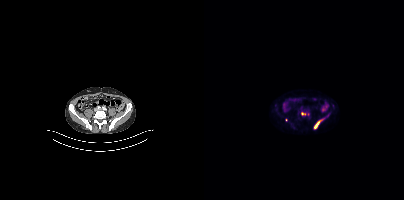
Coordinates are pixels of the whole 404×200 image, on the PET (right) panel. PSMA-avid tumor lesion bounding boxes (partial; 1 more focus not listed):
| # | x0 | y0 | x1 | y1 |
|---|---|---|---|---|
| 1 | 314 | 120 | 321 | 128 |
Small PSMA-avid foci (2 to 4 PET voxels across) near (center x, center y): (302, 113); (286, 120); (323, 118).
Two-panel axial: CT | PSMA PET, 18F-PSMA tracer. PET matrix 200×200, 4.1 mm in-plane voxel size.